Paired axial CT (left) and PSMA PET (right), 18F tracer. Slice 10 of 165. PET matrix 168×168, 4.1 mm in-plane voxel size.
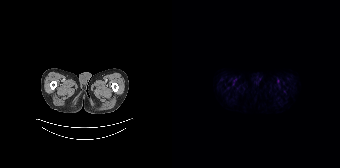
No PSMA-avid tumor lesions on this slice.